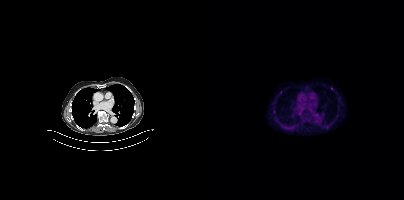
{"modality":"PSMA PET/CT","view":"axial","tracer":"18F-PSMA","image_size":[404,200],"boxes_on":"pet_panel","coord_format":"x0,y0,x1,y1","lesion_bboxes":[],"small_foci_centers":[[327,127],[331,88]]}